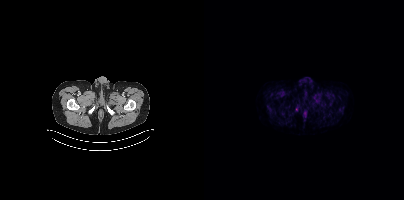
Left: CT. Right: PSMA PET, same axial level, [68Ga]Ga-PSMA-11 tracer. Acquired on Siemens Biograph mCT Flow 20. Only PSMA-avid lesion pieces thinner than 2 PET voxels on this slice (not listed).